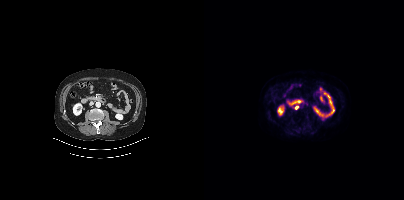
Coordinates are pixels of the whole 404×200 image, on the PET (right) panel. (showing 1 of 2 foci) Small PSMA-avid focus (2 to 4 PET voxels across) near (center x, center y): (296, 107). Left: CT. Right: PSMA PET, same axial level, [18F]PSMA-1007 tracer. PET matrix 200×200, 4.1 mm in-plane voxel size.